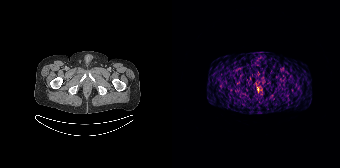
{"image_size":[340,168],"boxes_on":"pet_panel","coord_format":"x0,y0,x1,y1","psma_avid_lesions":false,"modality":"PSMA PET/CT","view":"axial","tracer":"68Ga"}